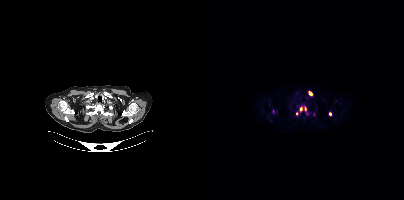
{"modality":"PSMA PET/CT","view":"axial","tracer":"18F","image_size":[404,200],"boxes_on":"pet_panel","coord_format":"x0,y0,x1,y1","partial":true,"lesion_bboxes":[[308,91,312,95],[300,107,302,111]],"small_foci_centers":[[330,113],[305,108],[296,113],[313,114]]}